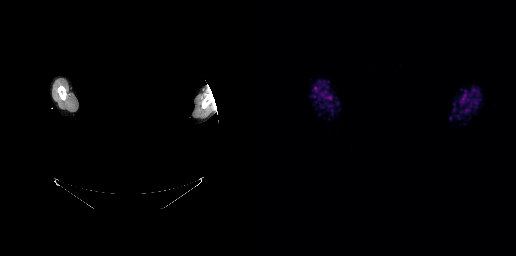
modality: PSMA PET/CT | tracer: 18F-PSMA | view: axial | de-identification: face masked with black rectangle
No tumor lesions annotated on this slice.